modality: PSMA PET/CT | tracer: 68Ga-PSMA | view: axial
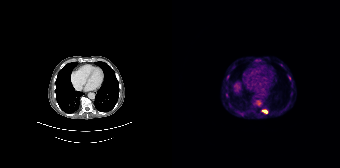
Coordinates are pixels of the whole 340×168 image, on the PET (right) panel. (showing 7 of 8 foci) PSMA-avid tumor lesion bounding boxes (x0,y0,x1,y1): [257,101,262,106] [226,93,228,97] [227,75,229,79]. Small PSMA-avid foci (2 to 4 PET voxels across) near (center x, center y): (265, 111) (289, 77) (241, 114) (290, 95).